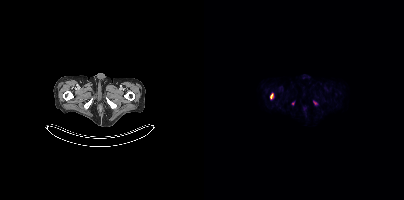
Coordinates are pixels of the whole 404×200 image, on the PET (right) panel. PSMA-avid tumor lesion bounding box (x0,y0,x1,y1): [270,94,272,98].